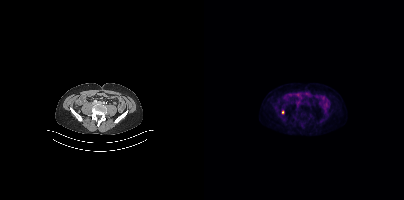
- Paired axial CT (left) and PSMA PET (right), 18F tracer
- acquired on Siemens Biograph mCT Flow 20
- slice position z = -1346 mm
Findings: Only PSMA-avid lesion pieces thinner than 2 PET voxels on this slice (not listed).